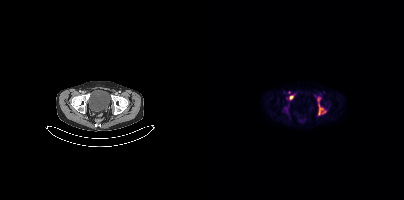
{"modality":"PSMA PET/CT","view":"axial","tracer":"[18F]PSMA-1007","image_size":[404,200],"boxes_on":"pet_panel","coord_format":"x0,y0,x1,y1","lesion_bboxes":[[317,97,326,115],[289,95,293,100]],"small_foci_centers":[[289,92]]}